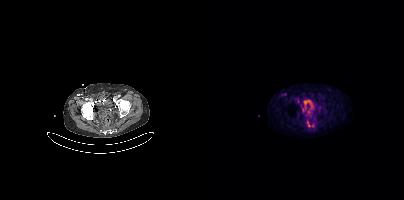
Coordinates are pixels of the whole 404×200 image, on the PET (right) panel. PSMA-avid tumor lesion bounding box (x1, y1, x2, y2): x1=307 y1=121 x2=310 y2=126. Small PSMA-avid foci (2 to 4 PET voxels across) near (center x, center y): (283, 94) / (308, 112) / (303, 110) / (312, 125).